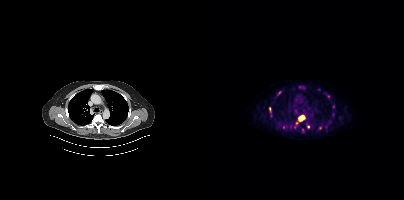
modality: PSMA PET/CT | tracer: [18F]PSMA-1007 | view: axial
Coordinates are pixels of the whole 404×200 image, on the PET (right) panel. (showing 4 of 5 foci) PSMA-avid tumor lesion bounding box (x0,y0,x1,y1): [298,115,305,121]. Small PSMA-avid foci (2 to 4 PET voxels across) near (center x, center y): (308, 127); (269, 109); (296, 122).